Left: CT. Right: PSMA PET, same axial level, 18F tracer. Acquired on Siemens Biograph mCT Flow 20. Slice 292 of 450. PET matrix 200×200, 4.1 mm in-plane voxel size.
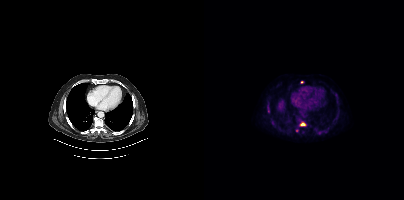
Coordinates are pixels of the whole 404×200 image, on the PET (right) panel. PSMA-avid tumor lesion bounding boxes (partial; 3 more foci not listed):
| # | x0 | y0 | x1 | y1 |
|---|---|---|---|---|
| 1 | 300 | 123 | 305 | 125 |
Small PSMA-avid foci (2 to 4 PET voxels across) near (center x, center y): (297, 130); (319, 132).